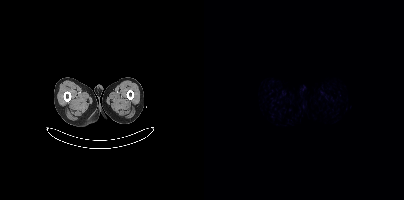
No PSMA-avid tumor lesions on this slice.